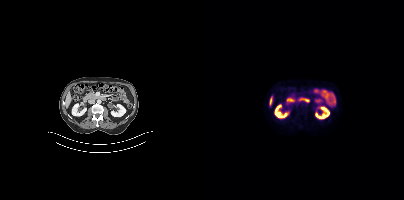
No PSMA-avid tumor lesions on this slice.
modality: PSMA PET/CT | tracer: 18F | view: axial